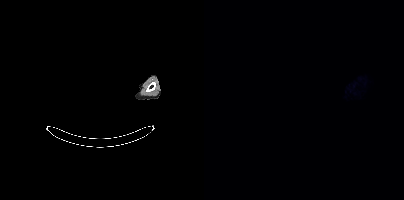
Any black rectangle over the head is a privacy mask, not anatomy.
No tumor lesions annotated on this slice.